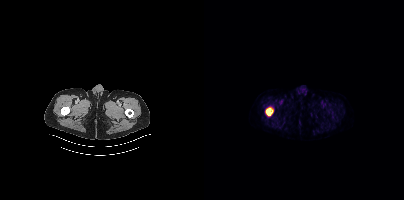
Coordinates are pixels of the whole 404×200 image, on the PET (right) panel. PSMA-avid tumor lesion bounding box (x1, y1, x2, y2): x1=266 y1=108 x2=272 y2=115.